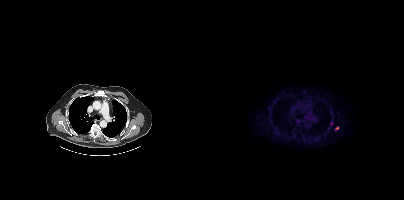
modality: PSMA PET/CT | tracer: 18F-PSMA | view: axial | PET matrix: 200×200
Coordinates are pixels of the whole 404×200 image, on the PET (right) panel. Small PSMA-avid focus (2 to 4 PET voxels across) near (center x, center y): (337, 128).